- Two-panel axial: CT | PSMA PET, [18F]PSMA-1007 tracer
- slice position z = -1122 mm
- PET matrix 200×200, 4.1 mm in-plane voxel size
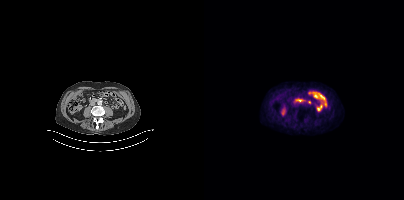
Findings: Negative for PSMA-avid disease on this slice.